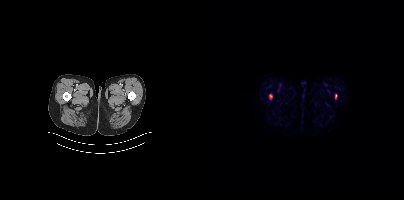
{"modality":"PSMA PET/CT","view":"axial","tracer":"18F-PSMA","image_size":[404,200],"boxes_on":"pet_panel","coord_format":"x0,y0,x1,y1","lesion_bboxes":[[269,94,272,98],[335,94,336,98]]}